Left: CT. Right: PSMA PET, same axial level, 18F tracer. Acquired on GE Discovery 690. PET matrix 256×256, 2.7 mm in-plane voxel size.
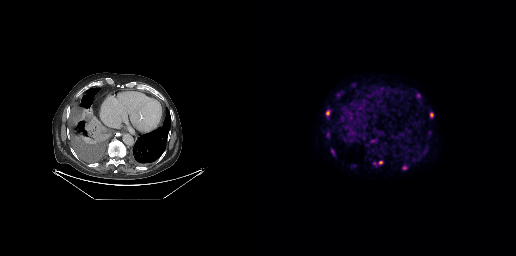
Coordinates are pixels of the whole 516×256 image, on the PET (right) panel. (showing 6 of 7 foci) PSMA-avid tumor lesion bounding boxes (x0, y0)-(x1, y1): (331, 148)-(335, 155); (416, 93)-(420, 98); (326, 110)-(329, 115); (430, 112)-(433, 117); (402, 166)-(407, 169). Small PSMA-avid focus (2 to 4 PET voxels across) near (center x, center y): (380, 162).